- Two-panel axial: CT | PSMA PET, 18F tracer
- slice 366 of 435
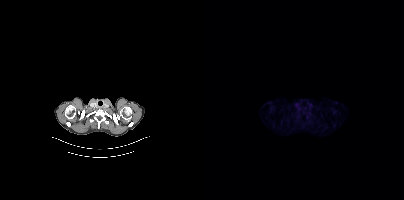
Findings: No tumor lesions annotated on this slice.